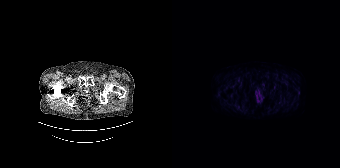
{"image_size":[340,168],"boxes_on":"pet_panel","coord_format":"x0,y0,x1,y1","psma_avid_lesions":false,"modality":"PSMA PET/CT","view":"axial","tracer":"18F-PSMA"}